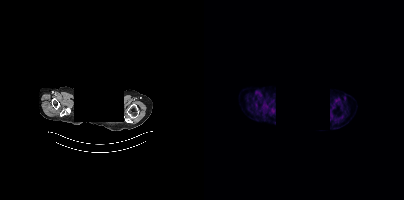
{"modality":"PSMA PET/CT","view":"axial","tracer":"[18F]PSMA-1007","image_size":[404,200],"boxes_on":"pet_panel","coord_format":"x0,y0,x1,y1","psma_avid_lesions":false,"redaction":"head region blanked (face removed)"}